Paired axial CT (left) and PSMA PET (right), 18F tracer. Slice position z = -1407 mm.
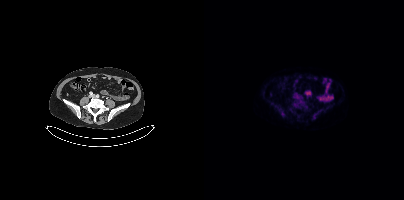
Negative for PSMA-avid disease on this slice.